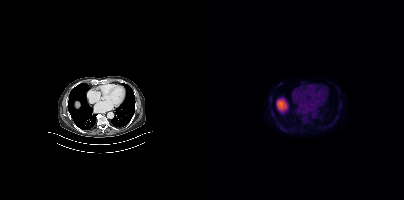
- Paired axial CT (left) and PSMA PET (right), 18F tracer
Findings: No PSMA-avid tumor lesions on this slice.